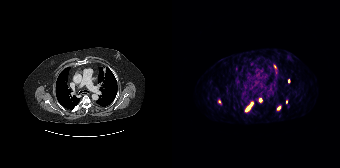
Two-panel axial: CT | PSMA PET, [68Ga]Ga-PSMA-11 tracer. Acquired on Siemens Biograph 64-4R TruePoint. PET matrix 168×168, 4.1 mm in-plane voxel size. Coordinates are pixels of the whole 340×168 image, on the PET (right) panel. (showing 6 of 7 foci) PSMA-avid tumor lesion bounding boxes (x0, y0)-(x1, y1): (245, 102)-(253, 111) / (259, 98)-(262, 102). Small PSMA-avid foci (2 to 4 PET voxels across) near (center x, center y): (278, 107) / (219, 101) / (286, 101) / (288, 81).